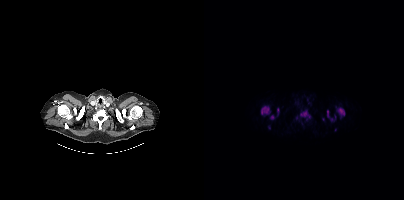
{"modality":"PSMA PET/CT","view":"axial","tracer":"18F","image_size":[404,200],"boxes_on":"pet_panel","coord_format":"x0,y0,x1,y1","partial":true,"lesion_bboxes":[[261,105,270,115],[337,108,344,116],[300,110,310,117],[277,108,279,116],[270,115,274,119],[327,110,329,117]],"small_foci_centers":[[331,119],[269,127]]}